- Left: CT. Right: PSMA PET, same axial level, 68Ga tracer
- acquired on GE Discovery 690
- slice position z = -625 mm
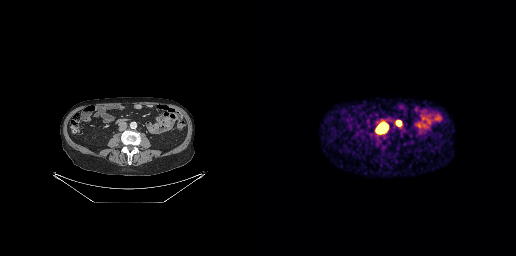
Findings: Coordinates are pixels of the whole 516×256 image, on the PET (right) panel. PSMA-avid tumor lesion bounding box (x0, y0)-(x1, y1): (378, 125)-(386, 131). Small PSMA-avid focus (2 to 4 PET voxels across) near (center x, center y): (398, 122).